Technique: Paired axial CT (left) and PSMA PET (right), 18F-PSMA tracer. acquired on Siemens Biograph mCT Flow 20.
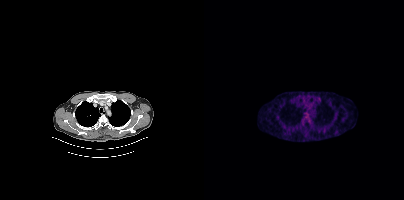
Findings: Negative for PSMA-avid disease on this slice.